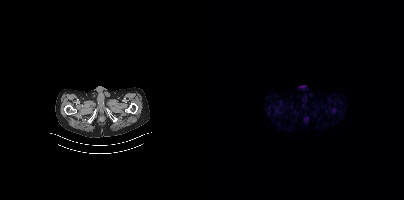
No tumor lesions annotated on this slice.